modality: PSMA PET/CT | tracer: 68Ga-PSMA | view: axial | PET matrix: 256×256
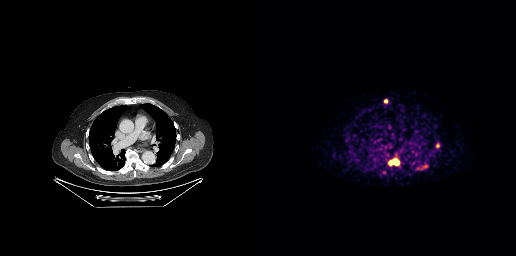
Coordinates are pixels of the whole 516×256 image, on the PET (right) panel. PSMA-avid tumor lesion bounding box (x0, y0)-(x1, y1): (388, 158)-(399, 165). Small PSMA-avid foci (2 to 4 PET voxels across) near (center x, center y): (437, 145) / (385, 101).